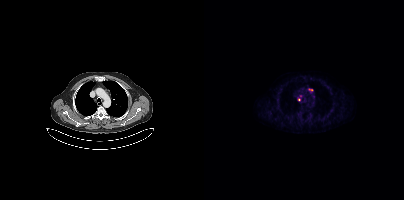
- Two-panel axial: CT | PSMA PET, 18F-PSMA tracer
- acquired on Siemens Biograph mCT Flow 20
- slice 336 of 433
Findings: Coordinates are pixels of the whole 404×200 image, on the PET (right) panel. PSMA-avid tumor lesion bounding boxes (x0,y0,x1,y1): [308,88,313,92], [298,95,301,100].